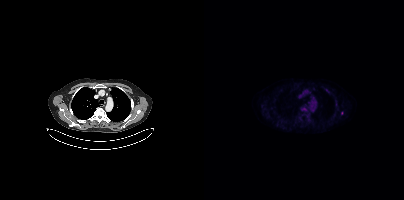
Paired axial CT (left) and PSMA PET (right), [18F]PSMA-1007 tracer. Only PSMA-avid lesion pieces thinner than 2 PET voxels on this slice (not listed).